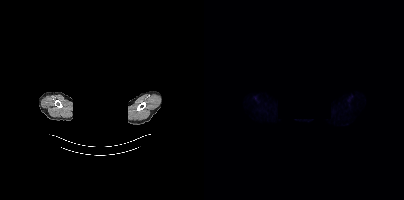
No PSMA-avid tumor lesions on this slice.
modality: PSMA PET/CT | tracer: 18F | view: axial | de-identification: privacy mask over head